Paired axial CT (left) and PSMA PET (right), 18F tracer. Acquired on Siemens Biograph 64-4R TruePoint. Slice position z = -1384 mm.
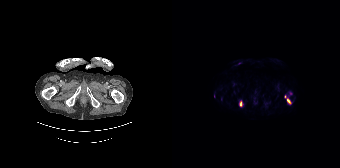
Coordinates are pixels of the whole 340×168 image, on the PET (right) panel. PSMA-avid tumor lesion bounding boxes (partial; 2 more foci not listed):
| # | x0 | y0 | x1 | y1 |
|---|---|---|---|---|
| 1 | 239 | 100 | 243 | 106 |
| 2 | 287 | 99 | 290 | 103 |